Two-panel axial: CT | PSMA PET, 18F-PSMA tracer. PET matrix 200×200, 4.1 mm in-plane voxel size.
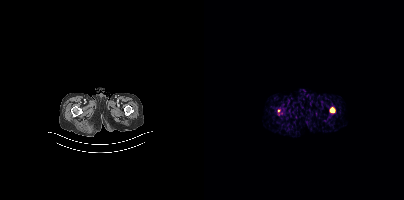
Coordinates are pixels of the whole 404×200 image, on the PET (right) panel. PSMA-avid tumor lesion bounding boxes (partial; 1 more focus not listed):
| # | x0 | y0 | x1 | y1 |
|---|---|---|---|---|
| 1 | 329 | 107 | 335 | 113 |
| 2 | 277 | 109 | 280 | 115 |